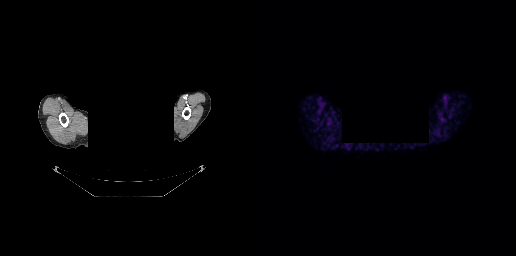
Findings: No PSMA-avid tumor lesions on this slice.
Technique: Two-panel axial: CT | PSMA PET, 68Ga tracer. slice position z = -264 mm.
Note: Facial anatomy redacted by setting a rectangular region of the head to black.